Paired axial CT (left) and PSMA PET (right), 68Ga-PSMA tracer. Acquired on Siemens Biograph 64-4R TruePoint. Slice position z = -1236 mm. PET matrix 168×168, 4.1 mm in-plane voxel size.
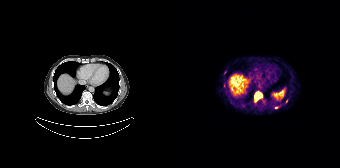
Coordinates are pixels of the whole 340×168 image, on the PET (right) panel. PSMA-avid tumor lesion bounding box (x1, y1, x2, y2): x1=254 y1=91 x2=262 y2=101. Small PSMA-avid foci (2 to 4 PET voxels across) near (center x, center y): (224, 85) / (286, 100) / (243, 105) / (276, 107).